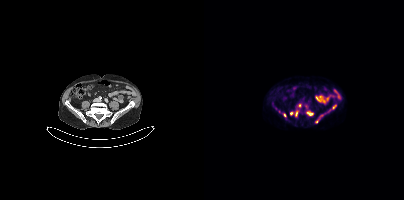
Findings: Coordinates are pixels of the whole 404×200 image, on the PET (right) panel. (showing 7 of 10 foci) PSMA-avid tumor lesion bounding boxes (x1, y1, x2, y2): x1=328 y1=104 x2=336 y2=112 | x1=306 y1=111 x2=313 y2=115 | x1=315 y1=114 x2=323 y2=122 | x1=295 y1=111 x2=297 y2=116. Small PSMA-avid foci (2 to 4 PET voxels across) near (center x, center y): (299, 105) | (291, 113) | (284, 115).
Technique: Paired axial CT (left) and PSMA PET (right), 18F-PSMA tracer. acquired on Siemens Biograph mCT Flow 20. slice 144 of 415. PET matrix 200×200, 4.1 mm in-plane voxel size.